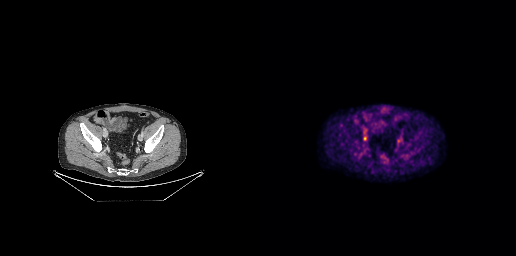
modality: PSMA PET/CT | tracer: 18F | view: axial
Coordinates are pixels of the whole 516×256 image, on the PET (right) panel. PSMA-avid tumor lesion bounding box (x0, y0)-(x1, y1): (363, 136)-(366, 140). Small PSMA-avid focus (2 to 4 PET voxels across) near (center x, center y): (398, 140).